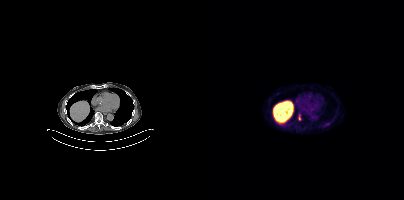
Technique: Left: CT. Right: PSMA PET, same axial level, 18F-PSMA tracer. PET matrix 200×200, 4.1 mm in-plane voxel size.
Findings: Coordinates are pixels of the whole 404×200 image, on the PET (right) panel. PSMA-avid tumor lesion bounding box (x0, y0)-(x1, y1): (298, 115)-(300, 120).